Technique: Paired axial CT (left) and PSMA PET (right), 18F-PSMA tracer. acquired on Siemens Biograph 64-4R TruePoint. PET matrix 168×168, 4.1 mm in-plane voxel size.
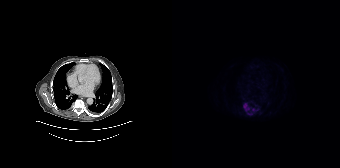
Findings: Coordinates are pixels of the whole 340×168 image, on the PET (right) panel. (showing 3 of 4 foci) PSMA-avid tumor lesion bounding box (x0,y0,x1,y1): [243,103,249,110]. Small PSMA-avid foci (2 to 4 PET voxels across) near (center x, center y): (253, 109) (248, 113).